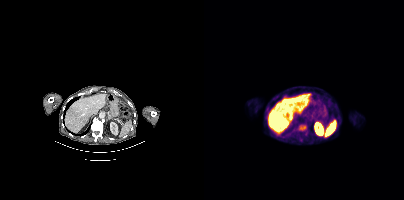
Coordinates are pixels of the whole 404×200 image, on the PET (right) panel. PSMA-avid tumor lesion bounding box (x1, y1, x2, y2): x1=299 y1=125 x2=306 y2=130. Small PSMA-avid foci (2 to 4 PET voxels across) near (center x, center y): (306, 134); (300, 138).
modality: PSMA PET/CT | tracer: 18F-PSMA | view: axial